- Paired axial CT (left) and PSMA PET (right), 18F-PSMA tracer
- slice position z = -1068 mm
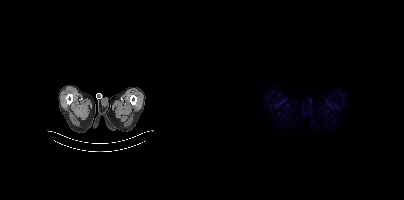
Findings: Negative for PSMA-avid disease on this slice.